- Two-panel axial: CT | PSMA PET, [18F]PSMA-1007 tracer
- acquired on Siemens Biograph mCT Flow 20
- PET matrix 200×200, 4.1 mm in-plane voxel size
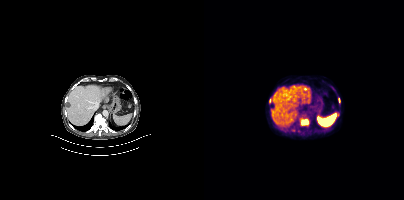
Findings: Coordinates are pixels of the whole 404×200 image, on the PET (right) panel. (showing 3 of 4 foci) PSMA-avid tumor lesion bounding box (x0, y0)-(x1, y1): (301, 119)-(308, 125). Small PSMA-avid foci (2 to 4 PET voxels across) near (center x, center y): (269, 100); (337, 114).